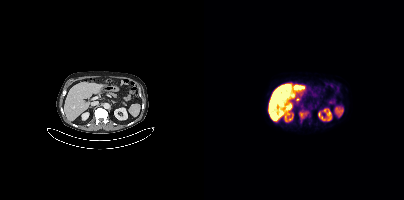
Coordinates are pixels of the whole 404×200 image, on the PET (right) panel. PSMA-avid tumor lesion bounding box (x0,y0,x1,y1): [299,112,307,118].